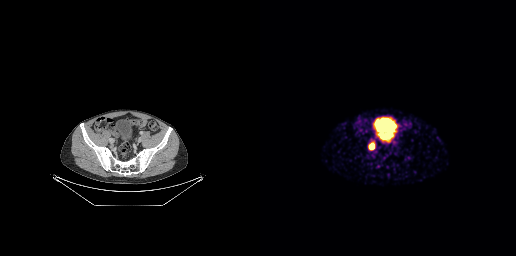
- Paired axial CT (left) and PSMA PET (right), 68Ga tracer
- acquired on GE Discovery 690
- slice position z = -774 mm
- PET matrix 256×256, 2.7 mm in-plane voxel size
Findings: Coordinates are pixels of the whole 516×256 image, on the PET (right) panel. PSMA-avid tumor lesion bounding box (x0,y0,x1,y1): [369,144,373,148].